- Two-panel axial: CT | PSMA PET, 18F-PSMA tracer
- slice position z = -318 mm
- PET matrix 200×200, 4.1 mm in-plane voxel size
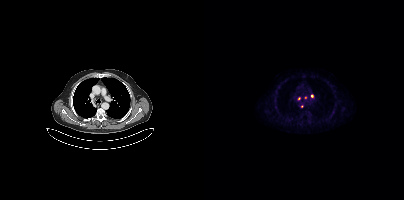
Findings: Coordinates are pixels of the whole 404×200 image, on the PET (right) panel. Small PSMA-avid foci (2 to 4 PET voxels across) near (center x, center y): (312, 96); (299, 98); (305, 97).